modality: PSMA PET/CT | tracer: [68Ga]Ga-PSMA-11 | view: axial
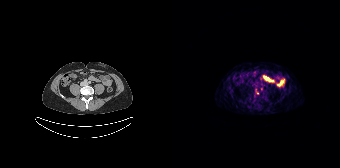
Only PSMA-avid lesion pieces thinner than 2 PET voxels on this slice (not listed).